Two-panel axial: CT | PSMA PET, 18F tracer. PET matrix 200×200, 4.1 mm in-plane voxel size.
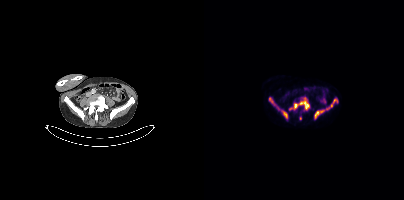
Coordinates are pixels of the whole 404×200 image, on the PET (right) panel. PSMA-avid tumor lesion bounding boxes:
| # | x0 | y0 | x1 | y1 |
|---|---|---|---|---|
| 1 | 289 | 97 | 309 | 109 |
| 2 | 326 | 97 | 338 | 109 |
| 3 | 314 | 110 | 320 | 118 |
| 4 | 269 | 98 | 279 | 109 |
| 5 | 281 | 110 | 287 | 118 |
Small PSMA-avid foci (2 to 4 PET voxels across) near (center x, center y): (300, 118); (323, 110).